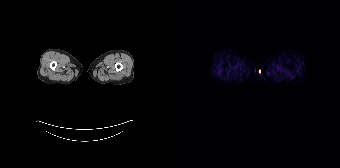
{"image_size":[340,168],"boxes_on":"pet_panel","coord_format":"x0,y0,x1,y1","psma_avid_lesions":false,"modality":"PSMA PET/CT","view":"axial","tracer":"68Ga"}